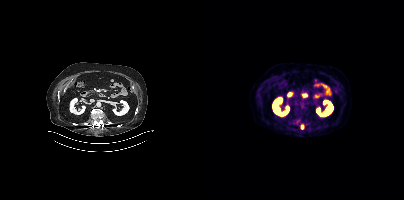
- Paired axial CT (left) and PSMA PET (right), 18F tracer
- acquired on Siemens Biograph mCT Flow 20
- slice position z = -1230 mm
- PET matrix 200×200, 4.1 mm in-plane voxel size
Findings: Coordinates are pixels of the whole 404×200 image, on the PET (right) panel. Small PSMA-avid focus (2 to 4 PET voxels across) near (center x, center y): (301, 126).